Two-panel axial: CT | PSMA PET, 18F-PSMA tracer. Slice 328 of 387. PET matrix 200×200, 4.1 mm in-plane voxel size. Some pixels were blanked for anonymization.
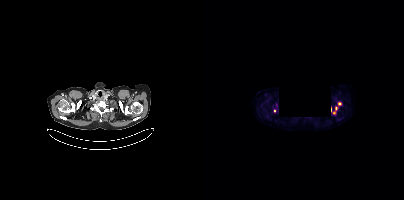
Coordinates are pixels of the whole 404×200 image, on the PET (right) panel. (showing 3 of 4 foci) Small PSMA-avid foci (2 to 4 PET voxels across) near (center x, center y): (339, 103) | (274, 110) | (336, 108).